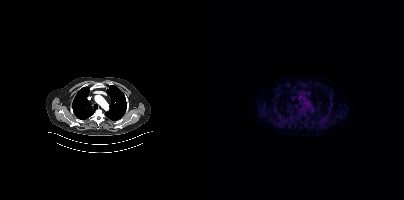
Findings: Only PSMA-avid lesion pieces thinner than 2 PET voxels on this slice (not listed).
- Paired axial CT (left) and PSMA PET (right), [18F]PSMA-1007 tracer
- acquired on Siemens Biograph mCT Flow 20
- PET matrix 200×200, 4.1 mm in-plane voxel size